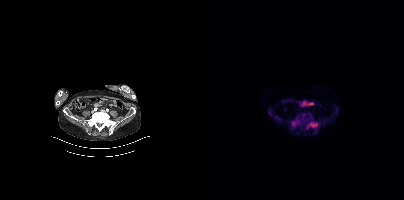
{"modality":"PSMA PET/CT","view":"axial","tracer":"[18F]PSMA-1007","image_size":[404,200],"boxes_on":"pet_panel","coord_format":"x0,y0,x1,y1","partial":true,"lesion_bboxes":[[307,122,318,129],[290,120,298,127],[300,115,303,119]]}